Left: CT. Right: PSMA PET, same axial level, 18F tracer. Slice 344 of 466. PET matrix 200×200, 4.1 mm in-plane voxel size.
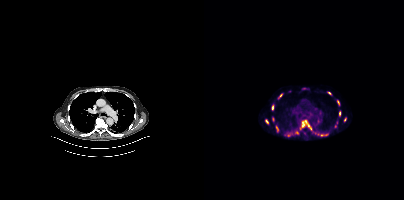
Coordinates are pixels of the whole 404×200 image, on the PET (right) panel. PSMA-avid tumor lesion bounding boxes (partial; 4 more foci not listed):
| # | x0 | y0 | x1 | y1 |
|---|---|---|---|---|
| 1 | 300 | 120 | 311 | 130 |
| 2 | 339 | 111 | 341 | 116 |
| 3 | 337 | 100 | 339 | 105 |
| 4 | 265 | 119 | 268 | 123 |
| 5 | 276 | 126 | 278 | 131 |
| 6 | 272 | 105 | 273 | 109 |
Small PSMA-avid foci (2 to 4 PET voxels across) near (center x, center y): (329, 93); (303, 88); (281, 95); (297, 132).